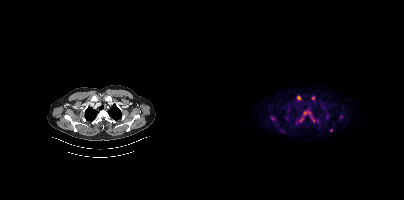
Two-panel axial: CT | PSMA PET, 18F-PSMA tracer. Slice position z = -980 mm. Coordinates are pixels of the whole 404×200 image, on the PET (right) panel. (showing 8 of 9 foci) PSMA-avid tumor lesion bounding boxes (x0, y0)-(x1, y1): (304, 112)-(314, 122) | (296, 116)-(304, 123) | (279, 129)-(284, 132). Small PSMA-avid foci (2 to 4 PET voxels across) near (center x, center y): (298, 97) | (313, 97) | (272, 118) | (331, 130) | (327, 116).